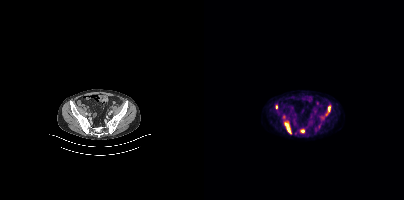
{"modality":"PSMA PET/CT","view":"axial","tracer":"18F","image_size":[404,200],"boxes_on":"pet_panel","coord_format":"x0,y0,x1,y1","lesion_bboxes":[[285,122,291,133],[326,106,330,115],[300,129,304,132]],"small_foci_centers":[[276,107]]}